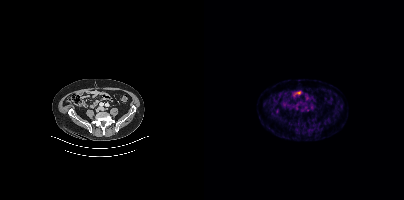
Left: CT. Right: PSMA PET, same axial level, 68Ga-PSMA tracer. Acquired on Siemens Biograph mCT Flow 20. Slice 128 of 403. Only PSMA-avid lesion pieces thinner than 2 PET voxels on this slice (not listed).